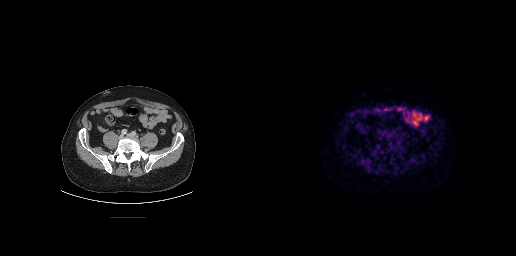
Negative for PSMA-avid disease on this slice.